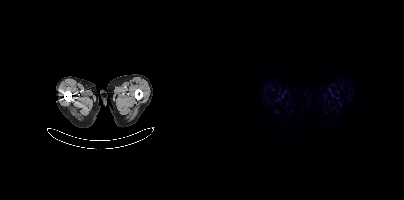
Findings: No tumor lesions annotated on this slice.
- Left: CT. Right: PSMA PET, same axial level, [18F]PSMA-1007 tracer
- PET matrix 200×200, 4.1 mm in-plane voxel size